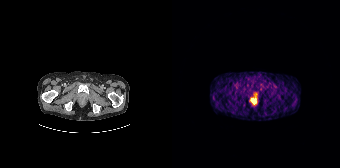
modality: PSMA PET/CT | tracer: [68Ga]Ga-PSMA-11 | view: axial
Coordinates are pixels of the whole 340×168 image, on the PET (right) panel. PSMA-avid tumor lesion bounding box (x1, y1, x2, y2): x1=252 y1=99 x2=255 y2=103.